- Left: CT. Right: PSMA PET, same axial level, [18F]PSMA-1007 tracer
- slice 71 of 464
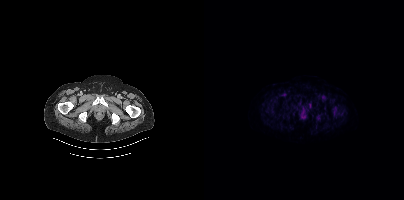
Findings: Coordinates are pixels of the whole 404×200 image, on the PET (right) panel. (showing 5 of 7 foci) PSMA-avid tumor lesion bounding box (x0,y0,x1,y1): [317,116,321,120]. Small PSMA-avid foci (2 to 4 PET voxels across) near (center x, center y): (341, 112), (335, 113), (287, 116), (303, 110).